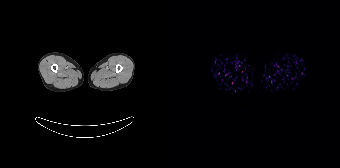
No PSMA-avid tumor lesions on this slice.